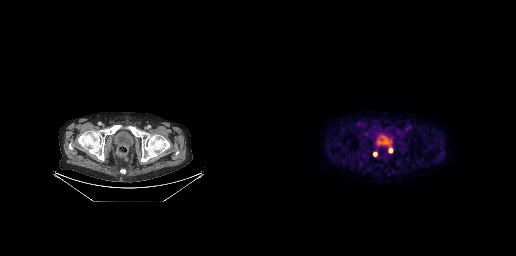
Coordinates are pixels of the whole 516×256 image, on the PET (right) panel. Small PSMA-avid foci (2 to 4 PET voxels across) near (center x, center y): (390, 150) / (375, 153). Paired axial CT (left) and PSMA PET (right), 18F-PSMA tracer. PET matrix 256×256, 2.7 mm in-plane voxel size.